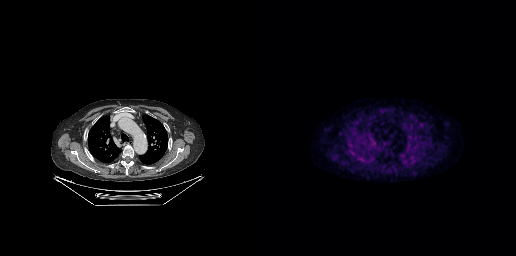
Paired axial CT (left) and PSMA PET (right), 18F-PSMA tracer. Acquired on GE Discovery 690. PET matrix 256×256, 2.7 mm in-plane voxel size. No tumor lesions annotated on this slice.